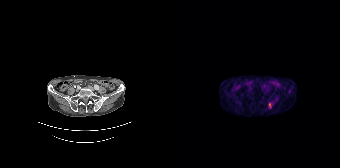
{"modality":"PSMA PET/CT","view":"axial","tracer":"[68Ga]Ga-PSMA-11","image_size":[340,168],"boxes_on":"pet_panel","coord_format":"x0,y0,x1,y1","lesion_bboxes":[],"small_foci_centers":[[269,105]]}